Left: CT. Right: PSMA PET, same axial level, [68Ga]Ga-PSMA-11 tracer. PET matrix 200×200, 4.1 mm in-plane voxel size.
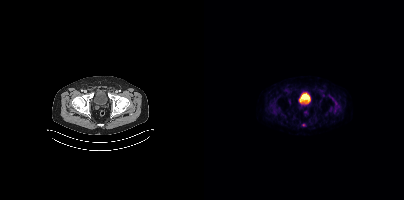
Coordinates are pixels of the whole 404×200 image, on the PET (right) panel. Small PSMA-avid focus (2 to 4 PET voxels across) near (center x, center y): (303, 124).